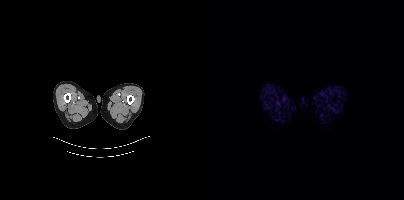
Findings: No tumor lesions annotated on this slice.
- Left: CT. Right: PSMA PET, same axial level, 18F-PSMA tracer
- slice position z = -221 mm
- PET matrix 200×200, 4.1 mm in-plane voxel size